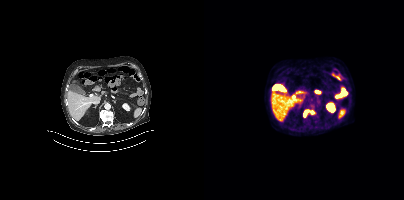
Coordinates are pixels of the whole 404×200 image, on the PET (right) panel. PSMA-avid tumor lesion bounding box (x0,y0,x1,y1): [303,110,314,117].
modality: PSMA PET/CT | tracer: 18F-PSMA | view: axial